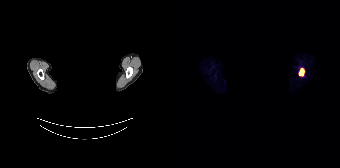
Any black rectangle over the head is a privacy mask, not anatomy.
Coordinates are pixels of the whole 340×168 image, on the PET (right) panel. PSMA-avid tumor lesion bounding box (x1, y1, x2, y2): x1=299 y1=69 x2=303 y2=75.